Technique: Left: CT. Right: PSMA PET, same axial level, 18F tracer. acquired on Siemens Biograph mCT Flow 20. slice position z = -1545 mm.
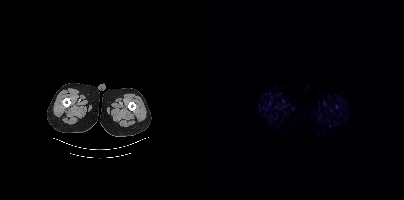
Findings: No PSMA-avid tumor lesions on this slice.